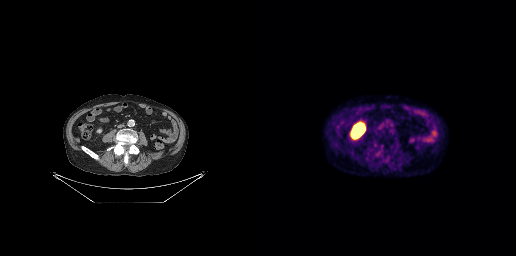
Two-panel axial: CT | PSMA PET, [18F]PSMA-1007 tracer. PET matrix 256×256, 2.7 mm in-plane voxel size. Coordinates are pixels of the whole 516×256 image, on the PET (right) panel. Small PSMA-avid focus (2 to 4 PET voxels across) near (center x, center y): (382, 123).